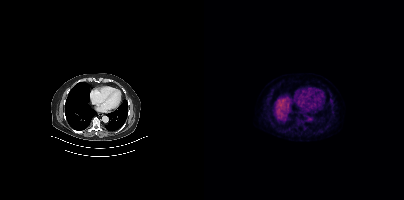
modality: PSMA PET/CT | tracer: [18F]PSMA-1007 | view: axial
This slice has no annotated PSMA-avid lesion.